Paired axial CT (left) and PSMA PET (right), 18F-PSMA tracer. Slice 213 of 387.
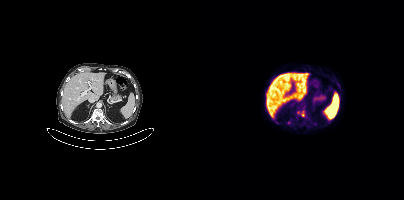
Coordinates are pixels of the whole 404×200 image, on the PET (right) panel. (showing 2 of 3 foci) Small PSMA-avid foci (2 to 4 PET voxels across) near (center x, center y): (298, 112); (302, 115).